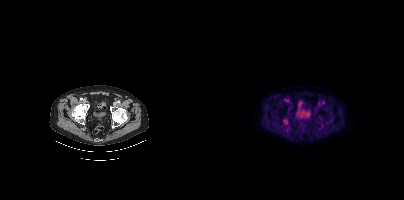
{"modality":"PSMA PET/CT","view":"axial","tracer":"[18F]PSMA-1007","image_size":[404,200],"boxes_on":"pet_panel","coord_format":"x0,y0,x1,y1","psma_avid_lesions":false}